Technique: Paired axial CT (left) and PSMA PET (right), 68Ga-PSMA tracer.
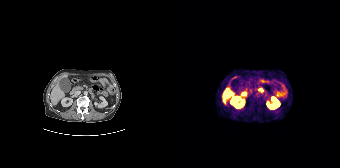
Findings: No tumor lesions annotated on this slice.